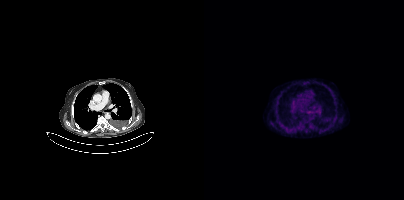
Negative for PSMA-avid disease on this slice.